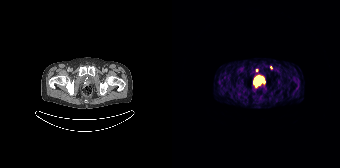
Coordinates are pixels of the whole 340×168 image, on the PET (right) panel. PSMA-avid tumor lesion bounding box (x1, y1, x2, y2): x1=256 y1=82 x2=261 y2=84. Small PSMA-avid foci (2 to 4 PET voxels across) near (center x, center y): (257, 70) | (271, 67).